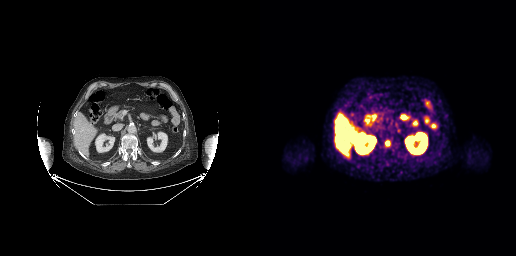
{"image_size":[516,256],"boxes_on":"pet_panel","coord_format":"x0,y0,x1,y1","lesion_bboxes":[[385,140,390,146]],"modality":"PSMA PET/CT","view":"axial","tracer":"[18F]PSMA-1007"}